Two-panel axial: CT | PSMA PET, [68Ga]Ga-PSMA-11 tracer. Slice 31 of 195. PET matrix 168×168, 4.1 mm in-plane voxel size.
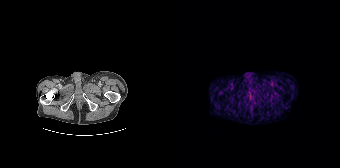
No tumor lesions annotated on this slice.